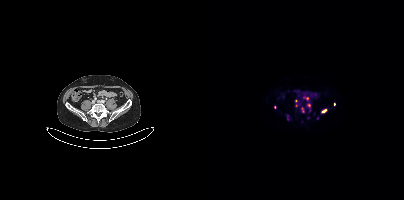
Coordinates are pixels of the whole 404×200 image, on the PET (right) panel. (showing 10 of 11 foci) PSMA-avid tumor lesion bounding boxes (x0, y0)-(x1, y1): (308, 104)-(310, 112); (303, 97)-(308, 100); (301, 108)-(304, 112); (322, 109)-(326, 112); (287, 115)-(288, 120). Small PSMA-avid foci (2 to 4 PET voxels across) near (center x, center y): (296, 105); (296, 100); (334, 104); (274, 107); (317, 118).